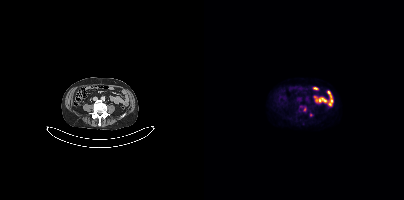
Coordinates are pixels of the whole 404×200 image, on the PET (right) panel. Small PSMA-avid foci (2 to 4 PET voxels across) near (center x, center y): (304, 109) / (310, 114).